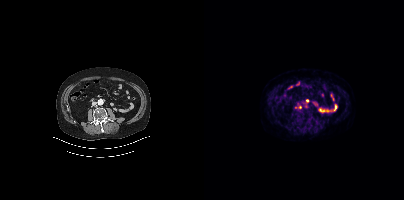
Paired axial CT (left) and PSMA PET (right), 18F tracer. Acquired on Siemens Biograph mCT Flow 20. Slice position z = -1294 mm. PET matrix 200×200, 4.1 mm in-plane voxel size. Coordinates are pixels of the whole 404×200 image, on the PET (right) panel. (showing 2 of 3 foci) Small PSMA-avid foci (2 to 4 PET voxels across) near (center x, center y): (307, 100); (295, 107).